Technique: Left: CT. Right: PSMA PET, same axial level, 18F-PSMA tracer. acquired on Siemens Biograph 64-4R TruePoint. PET matrix 168×168, 4.1 mm in-plane voxel size.
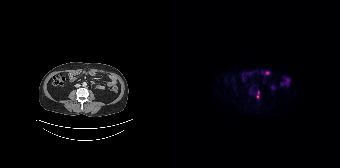
Findings: Coordinates are pixels of the whole 340×168 image, on the PET (right) panel. (showing 1 of 2 foci) Small PSMA-avid focus (2 to 4 PET voxels across) near (center x, center y): (257, 96).